Two-panel axial: CT | PSMA PET, 18F tracer. Slice position z = 332 mm.
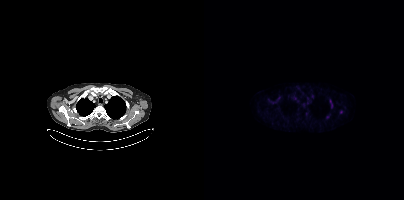
Coordinates are pixels of the whole 404×200 image, on the PET (right) panel. (showing 3 of 4 foci) PSMA-avid tumor lesion bounding boxes (x1, y1, x2, y2): x1=326 y1=115 x2=329 y2=119; x1=330 y1=100 x2=332 y2=107. Small PSMA-avid focus (2 to 4 PET voxels across) near (center x, center y): (341, 112).